Left: CT. Right: PSMA PET, same axial level, 18F-PSMA tracer.
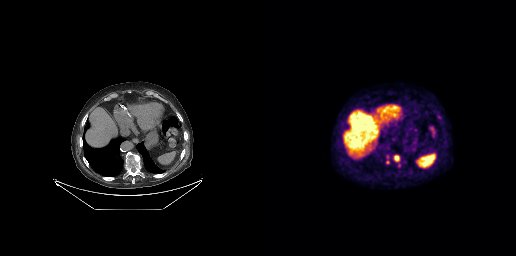
Coordinates are pixels of the whole 516×256 image, on the PET (right) panel. PSMA-avid tumor lesion bounding boxes:
| # | x0 | y0 | x1 | y1 |
|---|---|---|---|---|
| 1 | 394 | 155 | 399 | 161 |
Small PSMA-avid focus (2 to 4 PET voxels across) near (center x, center y): (387, 162).